Technique: Left: CT. Right: PSMA PET, same axial level, 18F tracer. acquired on Siemens Biograph mCT Flow 20. PET matrix 200×200, 4.1 mm in-plane voxel size.
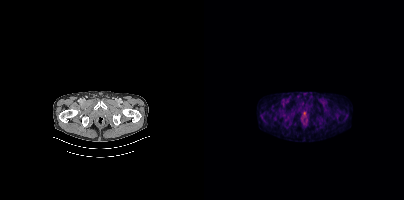
Findings: Negative for PSMA-avid disease on this slice.